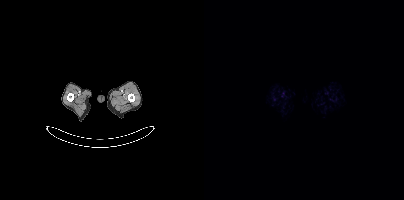
{"modality":"PSMA PET/CT","view":"axial","tracer":"18F-PSMA","image_size":[404,200],"boxes_on":"pet_panel","coord_format":"x0,y0,x1,y1","psma_avid_lesions":false}